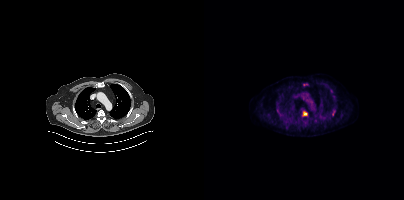
Coordinates are pixels of the whole 404×200 image, on the PET (right) panel. PSMA-avid tumor lesion bounding boxes (x1, y1, x2, y2): x1=302 y1=111 x2=307 y2=115 | x1=332 y1=109 x2=335 y2=115 | x1=303 y1=83 x2=307 y2=85. Small PSMA-avid foci (2 to 4 PET voxels across) near (center x, center y): (280, 114) | (330, 89) | (290, 120).
modality: PSMA PET/CT | tracer: [18F]PSMA-1007 | view: axial